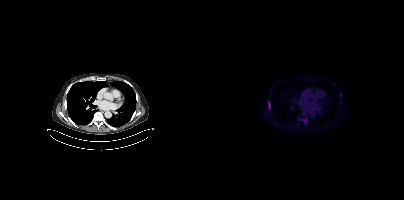
{"modality":"PSMA PET/CT","view":"axial","tracer":"[18F]PSMA-1007","image_size":[404,200],"boxes_on":"pet_panel","coord_format":"x0,y0,x1,y1","lesion_bboxes":[[268,102,270,109]],"small_foci_centers":[[340,95],[305,121]]}